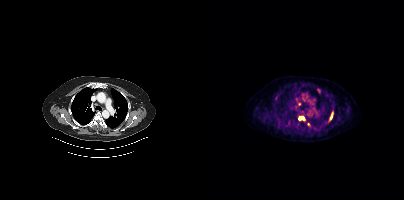
Coordinates are pixels of the whole 404×200 image, on the PET (right) panel. PSMA-avid tumor lesion bounding boxes:
| # | x0 | y0 | x1 | y1 |
|---|---|---|---|---|
| 1 | 299 | 117 | 304 | 120 |
| 2 | 330 | 113 | 332 | 119 |
Small PSMA-avid foci (2 to 4 PET voxels across) near (center x, center y): (318, 90); (299, 104); (309, 124).
Paired axial CT (left) and PSMA PET (right), 18F tracer. Acquired on Siemens Biograph mCT Flow 20. PET matrix 200×200, 4.1 mm in-plane voxel size.